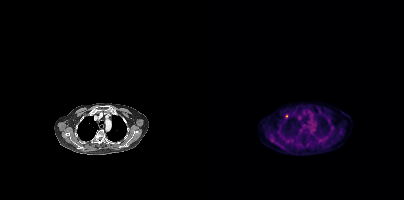
- Paired axial CT (left) and PSMA PET (right), 18F tracer
- acquired on Siemens Biograph mCT Flow 20
- slice 300 of 389
- PET matrix 200×200, 4.1 mm in-plane voxel size
Findings: Coordinates are pixels of the whole 404×200 image, on the PET (right) panel. PSMA-avid tumor lesion bounding box (x1, y1, x2, y2): x1=320 y1=139 x2=324 y2=141. Small PSMA-avid foci (2 to 4 PET voxels across) near (center x, center y): (286, 116) / (328, 120).